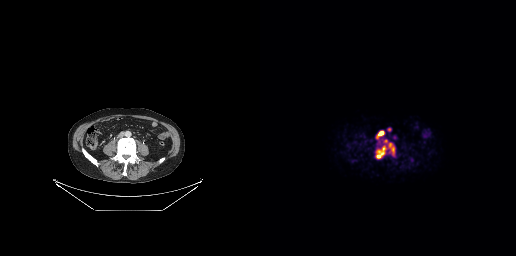
{"modality":"PSMA PET/CT","view":"axial","tracer":"[68Ga]Ga-PSMA-11","image_size":[516,256],"boxes_on":"pet_panel","coord_format":"x0,y0,x1,y1","lesion_bboxes":[[376,147,385,158],[377,131,383,137],[384,139,387,143]],"small_foci_centers":[[389,129],[392,149],[390,144]]}